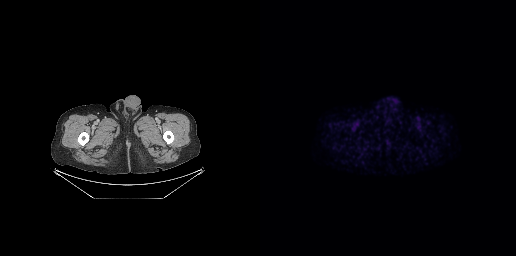
Paired axial CT (left) and PSMA PET (right), 18F tracer. This slice has no annotated PSMA-avid lesion.